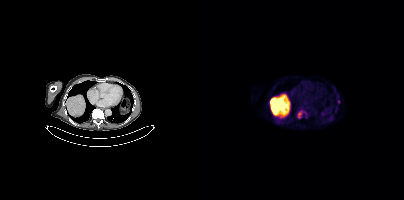
{"modality":"PSMA PET/CT","view":"axial","tracer":"18F-PSMA","image_size":[404,200],"boxes_on":"pet_panel","coord_format":"x0,y0,x1,y1","lesion_bboxes":[[298,111,301,118]],"small_foci_centers":[[338,101]]}